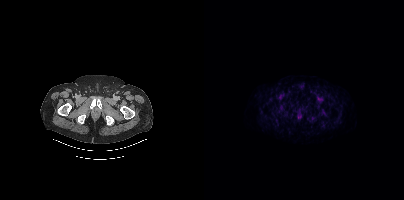
modality: PSMA PET/CT | tracer: 18F | view: axial
No PSMA-avid tumor lesions on this slice.